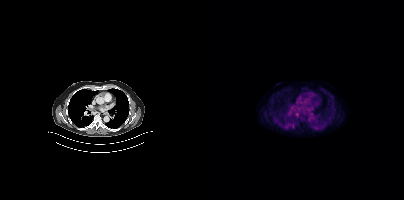
Two-panel axial: CT | PSMA PET, 18F-PSMA tracer. Acquired on Siemens Biograph mCT Flow 20. Slice 275 of 409.
Coordinates are pixels of the whole 404×200 image, on the PET (right) panel. PSMA-avid tumor lesion bounding boxes:
| # | x0 | y0 | x1 | y1 |
|---|---|---|---|---|
| 1 | 291 | 124 | 295 | 127 |